modality: PSMA PET/CT | tracer: 18F-PSMA | view: axial | PET matrix: 200×200
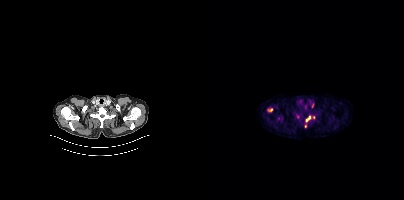
Coordinates are pixels of the whole 404×200 image, on the PET (right) panel. (showing 4 of 5 foci) PSMA-avid tumor lesion bounding box (x0, y0)-(x1, y1): (305, 116)-(310, 122). Small PSMA-avid foci (2 to 4 PET voxels across) near (center x, center y): (271, 110) | (313, 117) | (305, 126).